Paired axial CT (left) and PSMA PET (right), 18F-PSMA tracer. Acquired on Siemens Biograph mCT Flow 20. Slice position z = -1451 mm. PET matrix 200×200, 4.1 mm in-plane voxel size.
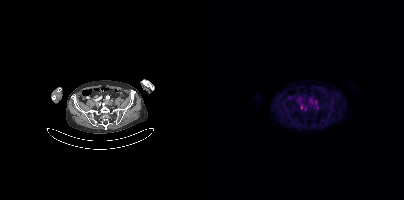
Coordinates are pixels of the whole 404×200 image, on the PET (right) panel. (showing 3 of 4 foci) PSMA-avid tumor lesion bounding box (x0,y0,x1,y1): [301,107,305,110]. Small PSMA-avid foci (2 to 4 PET voxels across) near (center x, center y): (309, 100), (317, 108).